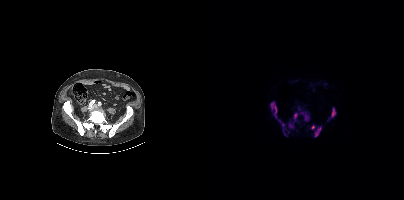
Left: CT. Right: PSMA PET, same axial level, 18F-PSMA tracer. Slice 131 of 423. PET matrix 200×200, 4.1 mm in-plane voxel size. Coordinates are pixels of the whole 404×200 image, on the PET (right) panel. (showing 10 of 13 foci) PSMA-avid tumor lesion bounding boxes (x0,y0,x1,y1): [270,102,277,117], [314,126,321,137], [331,107,336,117], [304,112,308,121], [293,112,298,120], [282,123,286,136], [289,123,293,127], [311,125,315,129]. Small PSMA-avid foci (2 to 4 PET voxels across) near (center x, center y): (301, 113), (279, 121).